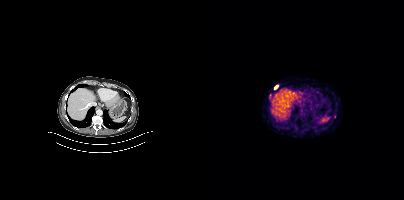
Paired axial CT (left) and PSMA PET (right), 68Ga-PSMA tracer. Slice position z = -1112 mm. PET matrix 200×200, 4.1 mm in-plane voxel size.
Coordinates are pixels of the whole 404×200 image, on the PET (right) panel. PSMA-avid tumor lesion bounding boxes:
| # | x0 | y0 | x1 | y1 |
|---|---|---|---|---|
| 1 | 275 | 85 | 277 | 89 |